Left: CT. Right: PSMA PET, same axial level, [18F]PSMA-1007 tracer. Slice 85 of 397. PET matrix 200×200, 4.1 mm in-plane voxel size.
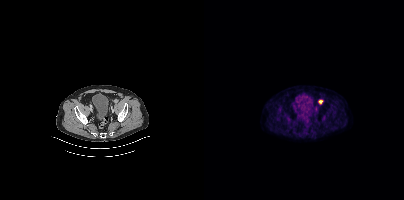
Coordinates are pixels of the whole 404×200 image, on the PET (right) panel. PSMA-avid tumor lesion bounding box (x1, y1, x2, y2): x1=318 y1=99 x2=323 y2=104.